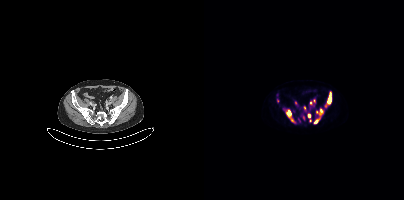
- Paired axial CT (left) and PSMA PET (right), 18F tracer
Findings: Coordinates are pixels of the whole 404×200 image, on the PET (right) panel. (showing 9 of 11 foci) PSMA-avid tumor lesion bounding boxes (x0, y0)-(x1, y1): (286, 110)-(295, 123); (325, 93)-(331, 106); (316, 108)-(323, 115); (307, 114)-(311, 121); (310, 99)-(315, 104). Small PSMA-avid foci (2 to 4 PET voxels across) near (center x, center y): (315, 121); (304, 107); (303, 117); (295, 103).